- the face region was removed for patient privacy by blanking a rectangle over the head
- Left: CT. Right: PSMA PET, same axial level, [18F]PSMA-1007 tracer
- acquired on GE Discovery 690
- slice 245 of 263
- PET matrix 256×256, 2.7 mm in-plane voxel size
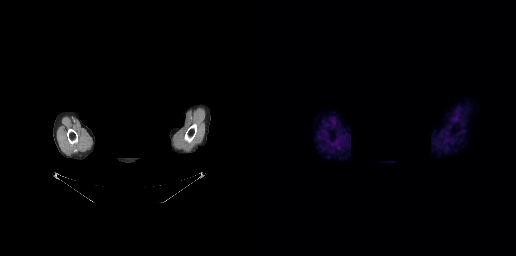
Findings: This slice has no annotated PSMA-avid lesion.